modality: PSMA PET/CT | tracer: [68Ga]Ga-PSMA-11 | view: axial | PET matrix: 256×256
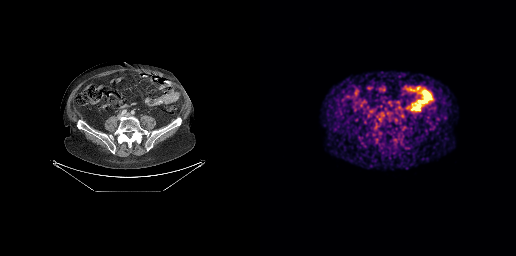
Negative for PSMA-avid disease on this slice.